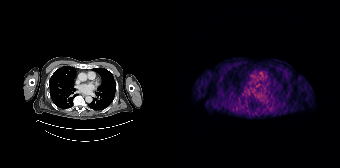
No tumor lesions annotated on this slice.